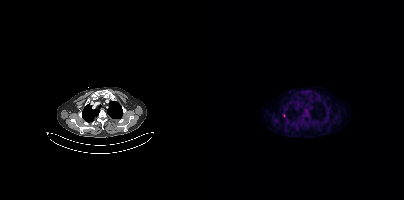
Coordinates are pixels of the whole 404×200 image, on the PET (right) panel. Small PSMA-avid focus (2 to 4 PET voxels across) near (center x, center y): (284, 115).